Technique: Two-panel axial: CT | PSMA PET, 18F tracer.
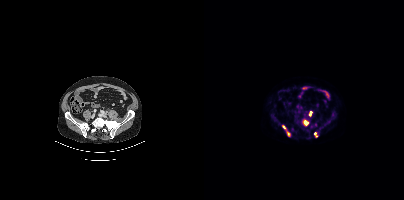
Findings: Coordinates are pixels of the whole 404×200 image, on the PET (right) panel. PSMA-avid tumor lesion bounding boxes (x0, y0)-(x1, y1): (303, 120)-(308, 125); (314, 132)-(317, 137); (309, 111)-(312, 116); (282, 125)-(285, 129); (287, 132)-(289, 136).